- Left: CT. Right: PSMA PET, same axial level, [18F]PSMA-1007 tracer
- acquired on Siemens Biograph mCT Flow 20
- slice position z = -555 mm
- PET matrix 200×200, 4.1 mm in-plane voxel size
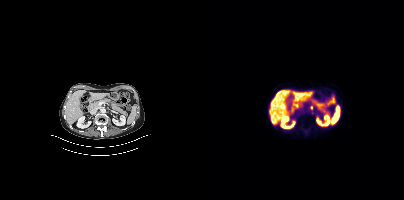
Findings: Coordinates are pixels of the whole 404×200 image, on the PET (right) panel. Small PSMA-avid focus (2 to 4 PET voxels across) near (center x, center y): (311, 107).